Technique: Left: CT. Right: PSMA PET, same axial level, 18F tracer. slice position z = -865 mm.
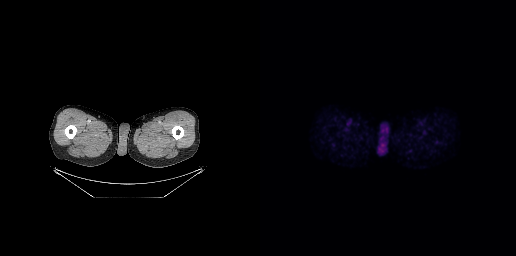
Findings: This slice has no annotated PSMA-avid lesion.